modality: PSMA PET/CT | tracer: 18F-PSMA | view: axial
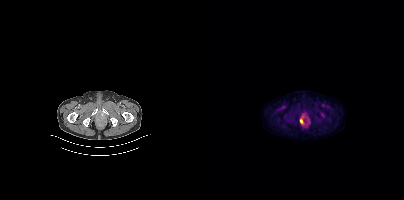
Coordinates are pixels of the whole 404×200 image, on the PET (right) panel. Small PSMA-avid focus (2 to 4 PET voxels across) near (center x, center y): (301, 120).